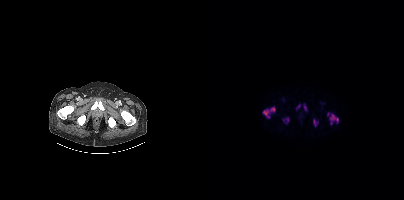
Coordinates are pixels of the whole 404×200 image, on the PET (right) panel. PSMA-avid tumor lesion bounding boxes (partial; 2 more foci not listed):
| # | x0 | y0 | x1 | y1 |
|---|---|---|---|---|
| 1 | 262 | 107 | 275 | 118 |
| 2 | 329 | 113 | 338 | 124 |
| 3 | 313 | 119 | 317 | 126 |
Small PSMA-avid foci (2 to 4 PET voxels across) near (center x, center y): (299, 105); (328, 113); (287, 119); (304, 105).
Two-panel axial: CT | PSMA PET, [18F]PSMA-1007 tracer. Acquired on Siemens Biograph mCT Flow 20. Slice position z = -1669 mm.